- Two-panel axial: CT | PSMA PET, 18F-PSMA tracer
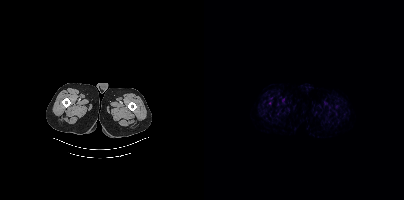
Findings: This slice has no annotated PSMA-avid lesion.